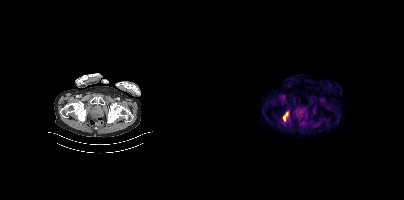
{"image_size":[404,200],"boxes_on":"pet_panel","coord_format":"x0,y0,x1,y1","lesion_bboxes":[[283,112,288,121]],"modality":"PSMA PET/CT","view":"axial","tracer":"[18F]PSMA-1007"}